Technique: Two-panel axial: CT | PSMA PET, 18F tracer. slice position z = -979 mm. PET matrix 200×200, 4.1 mm in-plane voxel size.
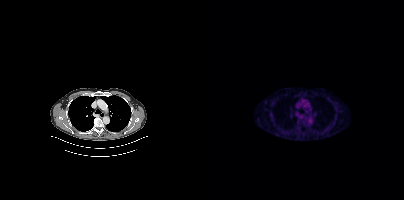
Findings: Coordinates are pixels of the whole 404×200 image, on the PET (right) panel. Small PSMA-avid focus (2 to 4 PET voxels across) near (center x, center y): (270, 114).